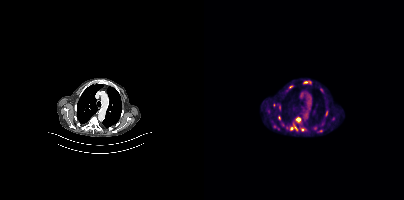
modality: PSMA PET/CT | tracer: 18F-PSMA | view: axial | PET matrix: 200×200
Coordinates are pixels of the whole 404×200 image, on the PET (right) panel. PSMA-avid tumor lesion bounding boxes (x1, y1, x2, y2): x1=285 y1=85 x2=292 y2=92; x1=295 y1=117 x2=301 y2=123; x1=274 y1=125 x2=279 y2=129; x1=282 y1=124 x2=287 y2=129; x1=278 y1=115 x2=280 y2=119; x1=279 y1=105 x2=280 y2=110; x1=294 y1=123 x2=296 y2=127. Small PSMA-avid foci (2 to 4 PET voxels across) near (center x, center y): (315, 127); (320, 130); (274, 104); (268, 111).